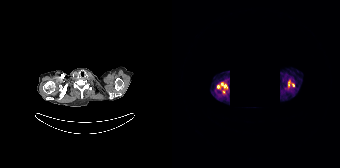
Coordinates are pixels of the whole 340×168 image, on the PET (right) panel. (showing 4 of 5 foci) PSMA-avid tumor lesion bounding boxes (x0, y0)-(x1, y1): (221, 83)-(227, 87) / (288, 81)-(290, 86). Small PSMA-avid foci (2 to 4 PET voxels across) near (center x, center y): (293, 84) / (218, 86). Paired axial CT (left) and PSMA PET (right), 68Ga-PSMA tracer. Acquired on Siemens Biograph 64-4R TruePoint. A rectangular region was set to black for de-identification.